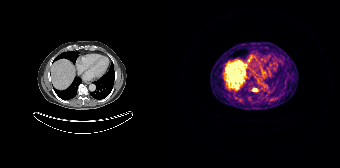
Coordinates are pixels of the whole 340×168 image, on the PET (right) panel. PSMA-avid tumor lesion bounding box (x0,y0,x1,y1): [252,88,256,91].